Technique: Paired axial CT (left) and PSMA PET (right), [18F]PSMA-1007 tracer. acquired on Siemens Biograph mCT Flow 20. slice 126 of 429.
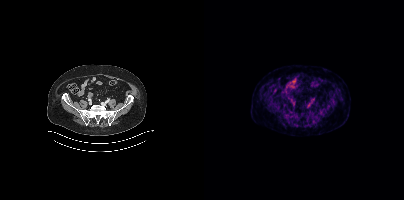
Findings: This slice has no annotated PSMA-avid lesion.